- Left: CT. Right: PSMA PET, same axial level, 18F tracer
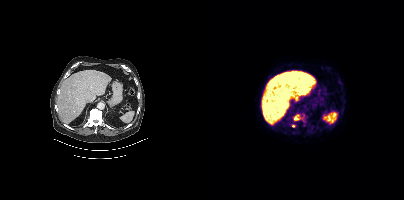
Findings: Coordinates are pixels of the whole 404×200 image, on the PET (right) panel. PSMA-avid tumor lesion bounding box (x1, y1, x2, y2): x1=294 y1=114 x2=299 y2=120. Small PSMA-avid focus (2 to 4 PET voxels across) near (center x, center y): (293, 126).